Paired axial CT (left) and PSMA PET (right), 18F tracer.
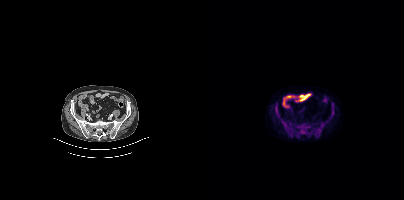
Coordinates are pixels of the whole 404×200 image, on the PET (right) panel. PSMA-avid tumor lesion bounding boxes (x0,y0,x1,y1): [275,103,279,116]; [331,104,334,116]; [301,131,306,134]; [282,121,286,125].